modality: PSMA PET/CT | tracer: 18F-PSMA | view: axial | PET matrix: 200×200
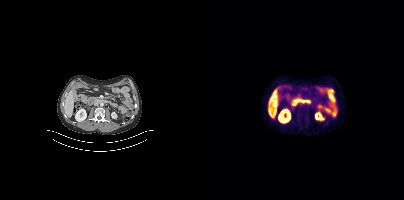
No PSMA-avid tumor lesions on this slice.